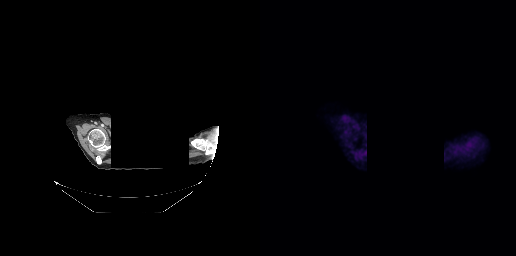
{"modality":"PSMA PET/CT","view":"axial","tracer":"[18F]PSMA-1007","image_size":[516,256],"boxes_on":"pet_panel","coord_format":"x0,y0,x1,y1","psma_avid_lesions":false,"de-identification":"head region blacked out before release"}